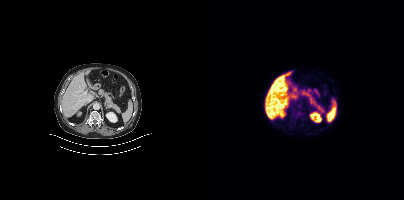
- Left: CT. Right: PSMA PET, same axial level, 18F-PSMA tracer
- acquired on Siemens Biograph mCT Flow 20
- slice position z = -540 mm
Findings: This slice has no annotated PSMA-avid lesion.